Left: CT. Right: PSMA PET, same axial level, [18F]PSMA-1007 tracer.
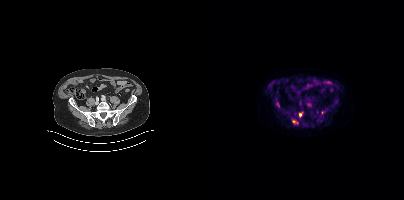
Coordinates are pixels of the whole 404×200 image, on the PET (right) panel. (showing 5 of 7 foci) PSMA-avid tumor lesion bounding box (x0, y0)-(x1, y1): (299, 112)-(302, 116). Small PSMA-avid foci (2 to 4 PET voxels across) near (center x, center y): (293, 121) | (309, 104) | (278, 104) | (322, 112).